Left: CT. Right: PSMA PET, same axial level, 18F-PSMA tracer. Acquired on GE Discovery 690. Slice position z = -384 mm.
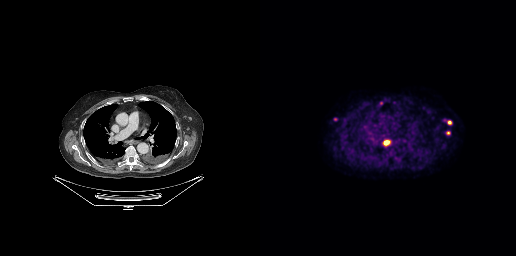
Coordinates are pixels of the whole 516×256 image, on the PET (right) panel. (showing 6 of 7 foci) PSMA-avid tumor lesion bounding boxes (x0, y0)-(x1, y1): (384, 140)-(390, 145) / (447, 120)-(451, 124) / (379, 101)-(383, 105). Small PSMA-avid foci (2 to 4 PET voxels across) near (center x, center y): (447, 132) / (335, 119) / (372, 138).